Paired axial CT (left) and PSMA PET (right), 18F-PSMA tracer. Slice 123 of 429. PET matrix 200×200, 4.1 mm in-plane voxel size.
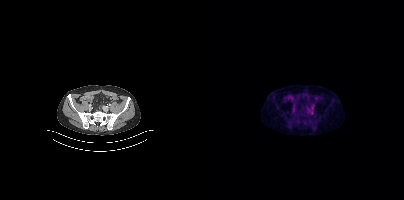
Coordinates are pixels of the whole 404×200 image, on the PET (right) panel. Small PSMA-avid foci (2 to 4 PET voxels across) near (center x, center y): (312, 112); (312, 107).